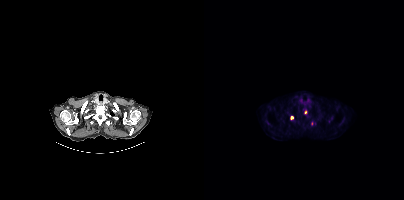
Coordinates are pixels of the whole 404×200 image, on the PET (right) panel. (showing 2 of 4 foci) Small PSMA-avid foci (2 to 4 PET voxels across) near (center x, center y): (305, 112) | (292, 117).
modality: PSMA PET/CT | tracer: 18F-PSMA | view: axial